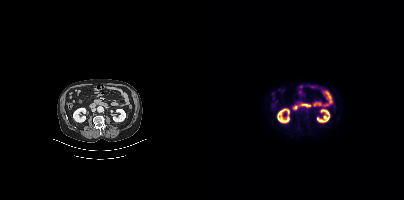
No PSMA-avid tumor lesions on this slice.
modality: PSMA PET/CT | tracer: 18F-PSMA | view: axial